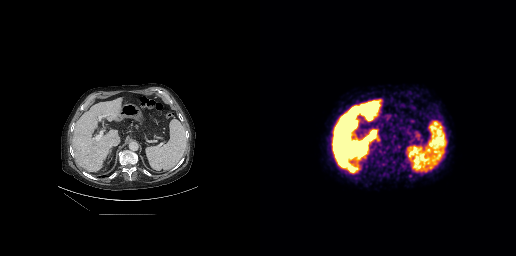
Paired axial CT (left) and PSMA PET (right), 18F-PSMA tracer. Slice 149 of 263.
Coordinates are pixels of the whole 516×256 image, on the PET (right) panel. PSMA-avid tumor lesion bounding boxes (partial; 1 more focus not listed):
| # | x0 | y0 | x1 | y1 |
|---|---|---|---|---|
| 1 | 378 | 149 | 389 | 168 |
| 2 | 435 | 109 | 442 | 117 |
| 3 | 390 | 156 | 394 | 163 |